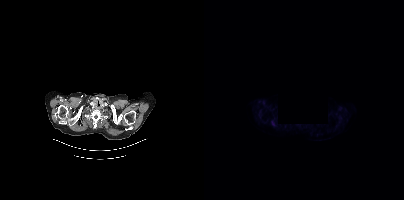
Paired axial CT (left) and PSMA PET (right), 18F tracer. A region was redacted for de-identification by setting it to black. Coordinates are pixels of the whole 404×200 image, on the PET (right) panel. PSMA-avid tumor lesion bounding box (x0,y0,x1,y1): [271,120,276,126].